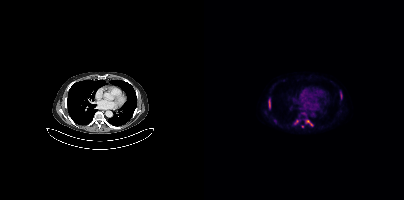
Technique: Two-panel axial: CT | PSMA PET, 18F-PSMA tracer. PET matrix 200×200, 4.1 mm in-plane voxel size.
Findings: Coordinates are pixels of the whole 404×200 image, on the PET (right) panel. (showing 4 of 5 foci) PSMA-avid tumor lesion bounding boxes (x0,y0,x1,y1): [269,99,270,108] [306,120,312,125] [340,92,342,99] [294,120,298,124].